Paired axial CT (left) and PSMA PET (right), 18F-PSMA tracer.
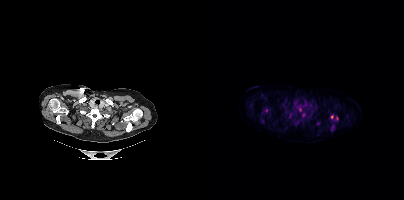
Coordinates are pixels of the whole 404×200 image, on the PET (right) panel. Small PSMA-avid foci (2 to 4 PET voxels across) near (center x, center y): (332, 116); (300, 109); (303, 114); (336, 118); (266, 110).